- Two-panel axial: CT | PSMA PET, [18F]PSMA-1007 tracer
- acquired on GE Discovery 690
- slice 190 of 263
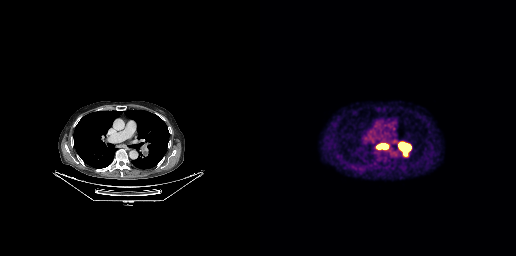
Findings: Coordinates are pixels of the whole 516×256 image, on the PET (right) panel. PSMA-avid tumor lesion bounding boxes (x0,y0,x1,y1): [398,141,411,156]; [376,143,388,149].